- Left: CT. Right: PSMA PET, same axial level, 18F-PSMA tracer
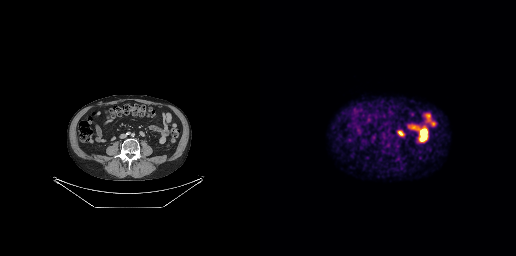
Findings: This slice has no annotated PSMA-avid lesion.